modality: PSMA PET/CT | tracer: [18F]PSMA-1007 | view: axial | PET matrix: 200×200 | deidentification: region redacted
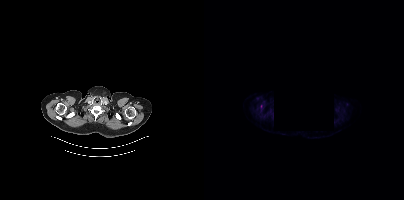
Only PSMA-avid lesion pieces thinner than 2 PET voxels on this slice (not listed).